Technique: Two-panel axial: CT | PSMA PET, 18F tracer. slice position z = 424 mm. PET matrix 200×200, 4.1 mm in-plane voxel size.
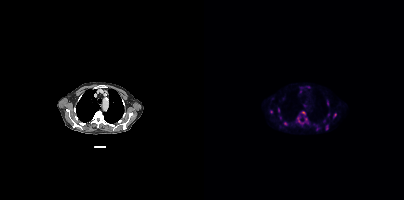
Findings: Coordinates are pixels of the whole 404×200 image, on the PET (right) panel. (showing 9 of 10 foci) PSMA-avid tumor lesion bounding boxes (x1, y1, x2, y2): x1=297 y1=116 x2=308 y2=124 / x1=333 y1=113 x2=336 y2=117. Small PSMA-avid foci (2 to 4 PET voxels across) near (center x, center y): (285, 123) / (327, 103) / (303, 113) / (326, 127) / (278, 110) / (271, 111) / (328, 114).